modality: PSMA PET/CT | tracer: 18F-PSMA | view: axial
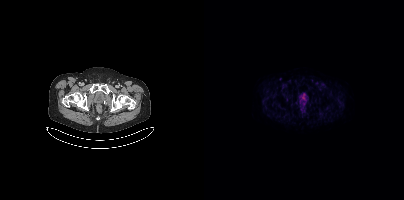
No PSMA-avid tumor lesions on this slice.